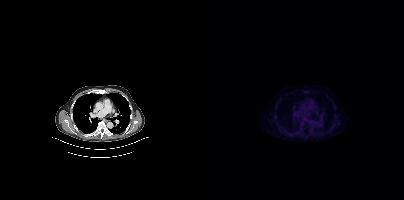
No PSMA-avid tumor lesions on this slice. Paired axial CT (left) and PSMA PET (right), 18F-PSMA tracer.